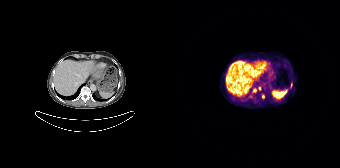
Coordinates are pixels of the whole 340×168 image, on the PET (right) panel. (showing 3 of 4 foci) PSMA-avid tumor lesion bounding box (x1, y1, x2, y2): x1=290 y1=83 x2=292 y2=87. Small PSMA-avid foci (2 to 4 PET voxels across) near (center x, center y): (259, 88) | (263, 96).